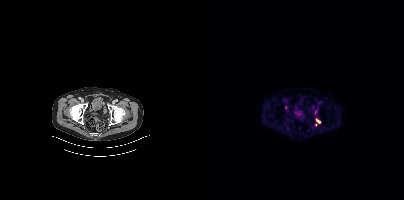
Coordinates are pixels of the whole 404×200 image, on the PET (right) panel. (showing 1 of 2 foci) PSMA-avid tumor lesion bounding box (x1, y1, x2, y2): x1=316 y1=119 x2=320 y2=123.